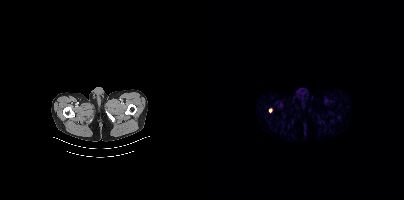
{"modality":"PSMA PET/CT","view":"axial","tracer":"68Ga-PSMA","image_size":[404,200],"boxes_on":"pet_panel","coord_format":"x0,y0,x1,y1","lesion_bboxes":[[269,108,272,112]]}